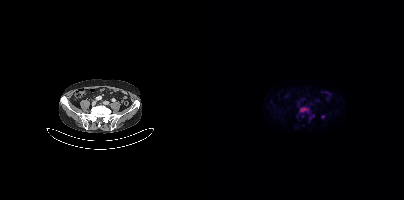
modality: PSMA PET/CT | tracer: [18F]PSMA-1007 | view: axial | PET matrix: 200×200
Coordinates are pixels of the whole 404×200 image, on the PET (right) panel. (showing 2 of 3 foci) PSMA-avid tumor lesion bounding box (x0,y0,x1,y1): [300,107,308,112]. Small PSMA-avid focus (2 to 4 PET voxels across) near (center x, center y): (323, 116).